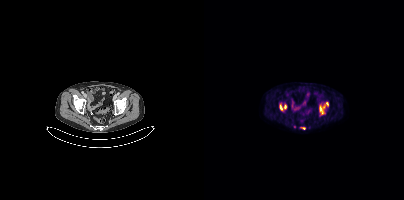
Coordinates are pixels of the whole 404×200 image, on the PET (right) panel. PSMA-avid tumor lesion bounding boxes (x1, y1, x2, y2): x1=319 y1=101 x2=328 y2=114 | x1=279 y1=105 x2=282 y2=110 | x1=300 y1=127 x2=305 y2=129. Small PSMA-avid focus (2 to 4 PET voxels across) near (center x, center y): (285, 106). Paired axial CT (left) and PSMA PET (right), 18F-PSMA tracer. Slice 92 of 415. PET matrix 200×200, 4.1 mm in-plane voxel size.